- Paired axial CT (left) and PSMA PET (right), [18F]PSMA-1007 tracer
- acquired on Siemens Biograph 64-4R TruePoint
- slice 117 of 165
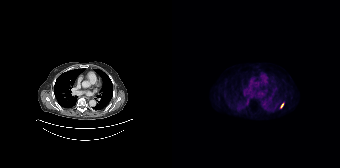
Findings: Coordinates are pixels of the whole 340×168 image, on the PET (right) panel. Small PSMA-avid focus (2 to 4 PET voxels across) near (center x, center y): (282, 105).